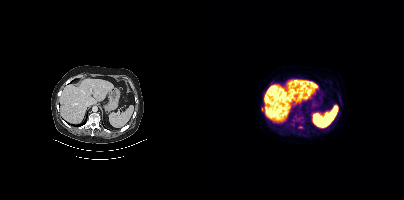
Only PSMA-avid lesion pieces thinner than 2 PET voxels on this slice (not listed). Paired axial CT (left) and PSMA PET (right), 18F tracer. Acquired on Siemens Biograph mCT Flow 20. Slice position z = -502 mm. PET matrix 200×200, 4.1 mm in-plane voxel size.